Two-panel axial: CT | PSMA PET, [18F]PSMA-1007 tracer. Slice 156 of 263.
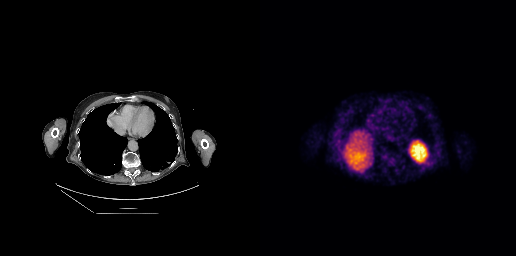
No tumor lesions annotated on this slice.